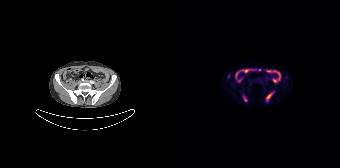
Findings: Coordinates are pixels of the whole 340×168 image, on the PET (right) panel. PSMA-avid tumor lesion bounding boxes (x0,y0,x1,y1): [266,93,272,101], [243,95,247,101], [227,74,230,78].
- Left: CT. Right: PSMA PET, same axial level, 18F-PSMA tracer
- slice position z = 1528 mm